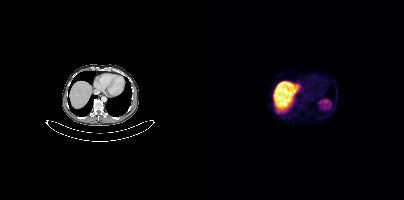
No tumor lesions annotated on this slice.